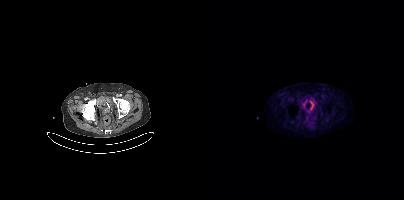
Left: CT. Right: PSMA PET, same axial level, 18F-PSMA tracer. Slice position z = -1510 mm. Negative for PSMA-avid disease on this slice.